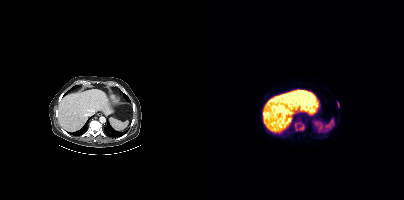
Technique: Left: CT. Right: PSMA PET, same axial level, 18F tracer.
Findings: Coordinates are pixels of the whole 404×200 image, on the PET (right) panel. PSMA-avid tumor lesion bounding box (x0,y0,x1,y1): [294,121,304,131]. Small PSMA-avid foci (2 to 4 PET voxels across) near (center x, center y): (338, 106); (337, 102).